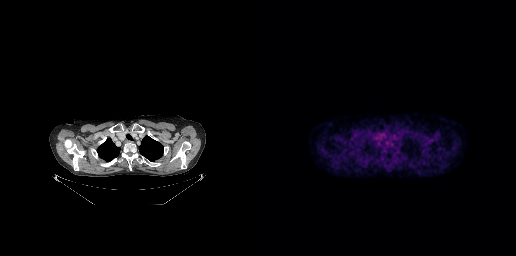
No tumor lesions annotated on this slice.